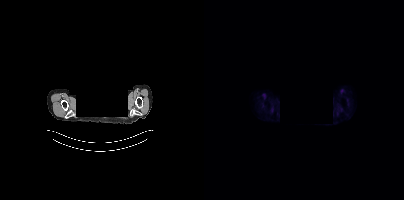
- Left: CT. Right: PSMA PET, same axial level, 18F tracer
- slice position z = -333 mm
- PET matrix 200×200, 4.1 mm in-plane voxel size
- the head region is masked for de-identification
Findings: No PSMA-avid tumor lesions on this slice.